Technique: Two-panel axial: CT | PSMA PET, 18F tracer. PET matrix 256×256, 2.7 mm in-plane voxel size.
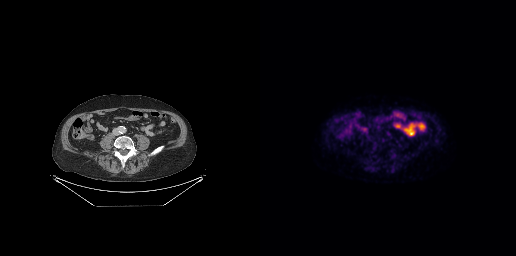
Findings: Negative for PSMA-avid disease on this slice.